de-identification: facial region redacted | modality: PSMA PET/CT | tracer: [18F]PSMA-1007 | view: axial
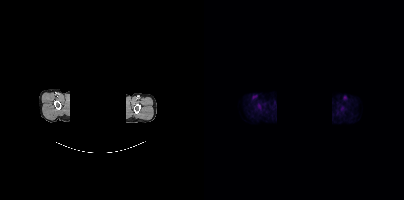
No PSMA-avid tumor lesions on this slice.